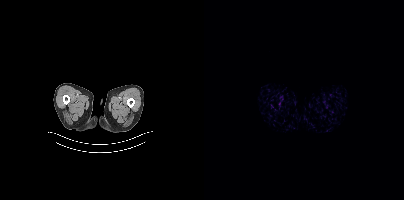
Findings: No PSMA-avid tumor lesions on this slice.
- Left: CT. Right: PSMA PET, same axial level, 18F tracer